modality: PSMA PET/CT | tracer: 18F | view: axial | PET matrix: 200×200
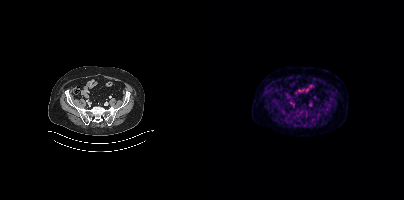
No tumor lesions annotated on this slice.